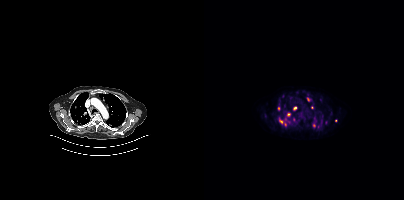
Findings: Coordinates are pixels of the whole 404×200 image, on the PET (right) panel. (showing 9 of 15 foci) PSMA-avid tumor lesion bounding boxes (x1, y1, x2, y2): x1=279 y1=118 x2=286 y2=125 / x1=313 y1=120 x2=316 y2=127 / x1=307 y1=97 x2=309 y2=101. Small PSMA-avid foci (2 to 4 PET voxels across) near (center x, center y): (295, 108) / (312, 107) / (278, 108) / (318, 126) / (288, 114) / (335, 120).
Technique: Left: CT. Right: PSMA PET, same axial level, 18F tracer. slice 323 of 423.